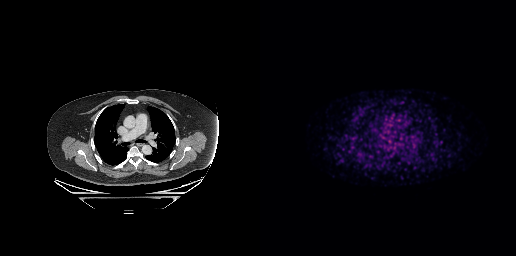
No tumor lesions annotated on this slice.